An anonymization step blacked out a rectangle over the head in this scan. Paired axial CT (left) and PSMA PET (right), 18F tracer. Acquired on Siemens Biograph 64-4R TruePoint. Slice position z = -510 mm.
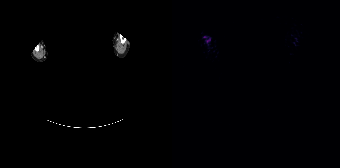
Negative for PSMA-avid disease on this slice.